Two-panel axial: CT | PSMA PET, 68Ga tracer. Acquired on GE Discovery 690. Slice 74 of 263. PET matrix 256×256, 2.7 mm in-plane voxel size.
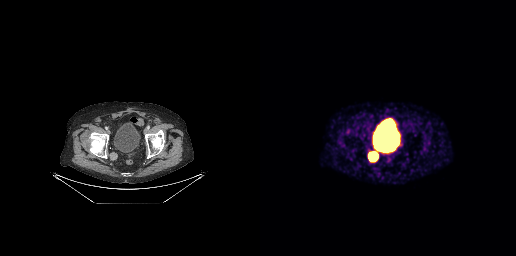
Coordinates are pixels of the whole 516×256 image, on the PET (right) panel. PSMA-avid tumor lesion bounding box (x0, y0)-(x1, y1): (369, 153)-(377, 160).